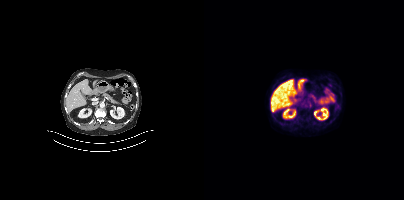
Findings: No PSMA-avid tumor lesions on this slice.
- Two-panel axial: CT | PSMA PET, [18F]PSMA-1007 tracer
- acquired on Siemens Biograph mCT Flow 20
- PET matrix 200×200, 4.1 mm in-plane voxel size